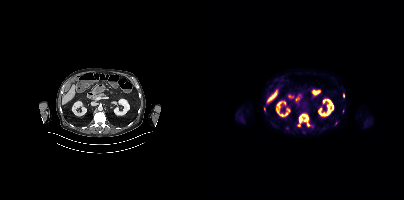
modality: PSMA PET/CT | tracer: 18F | view: axial
Coordinates are pixels of the whole 404×200 image, on the PET (right) panel. (showing 5 of 6 foci) PSMA-avid tumor lesion bounding box (x0, y0)-(x1, y1): (299, 114)-(309, 125). Small PSMA-avid foci (2 to 4 PET voxels across) near (center x, center y): (264, 108) | (343, 95) | (335, 123) | (298, 125).